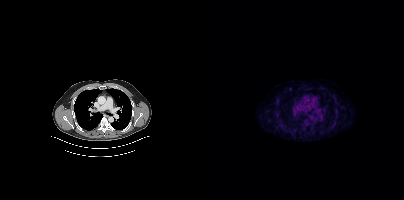
No tumor lesions annotated on this slice. Paired axial CT (left) and PSMA PET (right), 18F tracer. Acquired on Siemens Biograph mCT Flow 20. Slice 298 of 417.